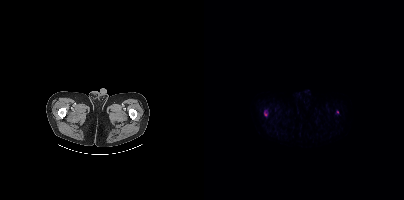
- Left: CT. Right: PSMA PET, same axial level, 18F-PSMA tracer
- PET matrix 200×200, 4.1 mm in-plane voxel size
Findings: Coordinates are pixels of the whole 404×200 image, on the PET (right) panel. PSMA-avid tumor lesion bounding box (x0, y0)-(x1, y1): (264, 110)-(267, 115). Small PSMA-avid focus (2 to 4 PET voxels across) near (center x, center y): (337, 111).